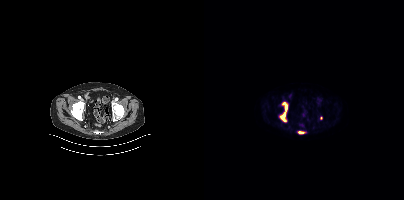
modality: PSMA PET/CT | tracer: 18F | view: axial
Coordinates are pixels of the whole 404×200 image, on the PET (right) panel. (showing 2 of 3 foci) PSMA-avid tumor lesion bounding boxes (x1, y1, x2, y2): x1=280 y1=102 x2=287 y2=121; x1=298 y1=131 x2=304 y2=133.